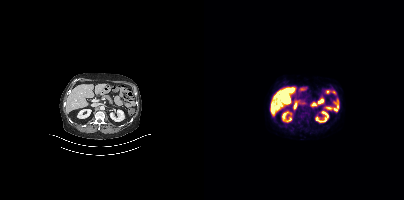
This slice has no annotated PSMA-avid lesion.